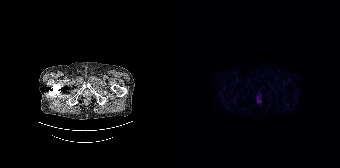
modality: PSMA PET/CT | tracer: 18F-PSMA | view: axial | PET matrix: 168×168
Negative for PSMA-avid disease on this slice.